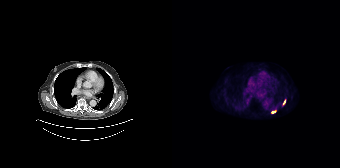
- Left: CT. Right: PSMA PET, same axial level, [18F]PSMA-1007 tracer
- PET matrix 168×168, 4.1 mm in-plane voxel size
Findings: Coordinates are pixels of the whole 340×168 image, on the PET (right) panel. PSMA-avid tumor lesion bounding boxes (x0,y0,x1,y1): [271,111,275,113], [283,100,285,104].